Technique: Left: CT. Right: PSMA PET, same axial level, 18F tracer. acquired on Siemens Biograph mCT Flow 20. slice position z = -896 mm. PET matrix 200×200, 4.1 mm in-plane voxel size.
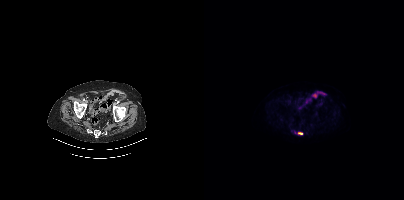
Findings: Coordinates are pixels of the whole 404×200 image, on the PET (right) panel. PSMA-avid tumor lesion bounding box (x1, y1, x2, y2): x1=295 y1=132 x2=303 y2=135.